Two-panel axial: CT | PSMA PET, 18F tracer. Acquired on Siemens Biograph mCT Flow 20.
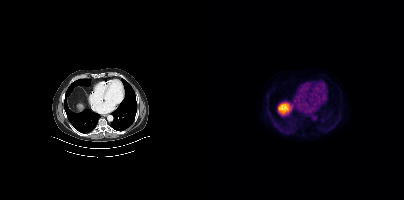
No PSMA-avid tumor lesions on this slice.